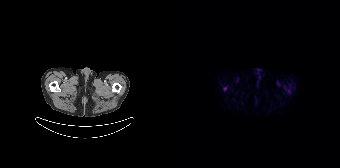
Coordinates are pixels of the whole 340×168 image, on the PET (right) panel. Small PSMA-avid focus (2 to 4 PET voxels across) near (center x, center y): (224, 88). Paired axial CT (left) and PSMA PET (right), 18F tracer. PET matrix 168×168, 4.1 mm in-plane voxel size.